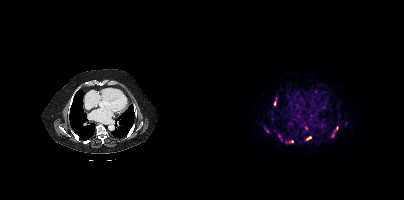
Coordinates are pixels of the whole 404×200 image, on the PET (right) panel. (showing 6 of 9 foci) PSMA-avid tumor lesion bounding boxes (x0,y0,x1,y1): [331,127,337,137] [274,101,276,105] [307,136,311,139]. Small PSMA-avid foci (2 to 4 PET voxels across) near (center x, center y): (306, 128) (267, 131) (292, 141).
modality: PSMA PET/CT | tracer: 68Ga | view: axial | PET matrix: 200×200